Two-panel axial: CT | PSMA PET, 18F tracer. Acquired on Siemens Biograph mCT Flow 20.
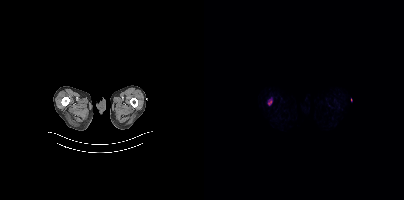
Coordinates are pixels of the whole 404×200 image, on the PET (right) panel. PSMA-avid tumor lesion bounding box (x0, y0)-(x1, y1): (268, 100)-(272, 105).